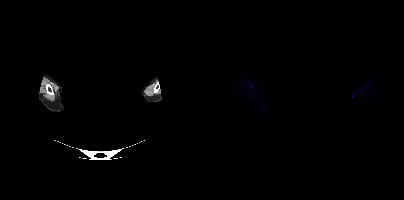
- de-identified by setting a box covering the face to black before release
- Left: CT. Right: PSMA PET, same axial level, [18F]PSMA-1007 tracer
- PET matrix 200×200, 4.1 mm in-plane voxel size
Findings: No tumor lesions annotated on this slice.